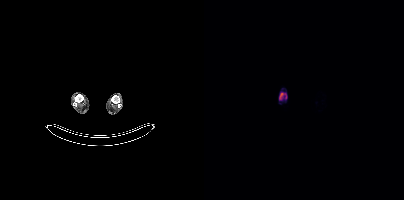
Findings: Coordinates are pixels of the whole 404×200 image, on the PET (right) panel. PSMA-avid tumor lesion bounding box (x0,y0,x1,y1): [279,93,286,99].
- Left: CT. Right: PSMA PET, same axial level, 18F-PSMA tracer
- acquired on Siemens Biograph mCT Flow 20
- PET matrix 200×200, 4.1 mm in-plane voxel size